Technique: Left: CT. Right: PSMA PET, same axial level, 18F tracer. slice 185 of 429.
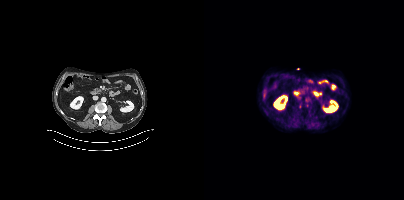
Findings: Only PSMA-avid lesion pieces thinner than 2 PET voxels on this slice (not listed).